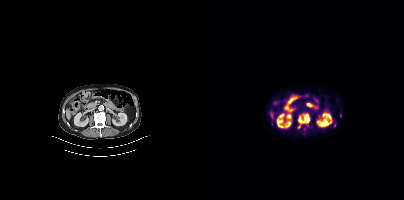
modality: PSMA PET/CT | tracer: 18F-PSMA | view: axial | PET matrix: 200×200
Coordinates are pixels of the whole 404×200 image, on the PET (right) panel. (showing 2 of 3 foci) PSMA-avid tumor lesion bounding box (x0, y0)-(x1, y1): (298, 113)-(310, 128). Small PSMA-avid focus (2 to 4 PET voxels across) near (center x, center y): (340, 115).